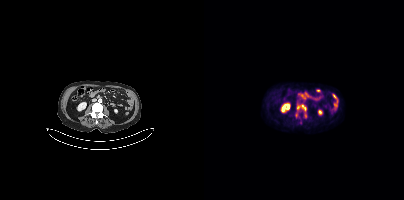
modality: PSMA PET/CT | tracer: 18F-PSMA | view: axial | PET matrix: 200×200
Coordinates are pixels of the whole 404×200 image, on the PET (right) panel. PSMA-avid tumor lesion bounding box (x0, y0)-(x1, y1): (297, 104)-(306, 111). Small PSMA-avid foci (2 to 4 PET voxels across) near (center x, center y): (305, 115) / (296, 114).